Any black rectangle over the head is a privacy mask, not anatomy.
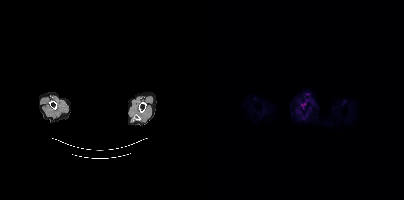
Coordinates are pixels of the whole 404×200 image, on the PET (right) panel. Small PSMA-avid focus (2 to 4 PET voxels across) near (center x, center y): (302, 104).